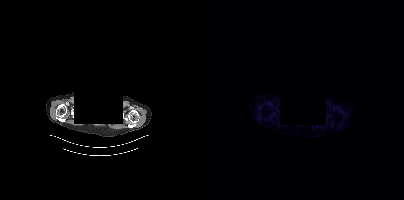
Negative for PSMA-avid disease on this slice. Left: CT. Right: PSMA PET, same axial level, 18F tracer. Slice position z = -406 mm. Facial anatomy redacted by setting a rectangular region of the head to black.